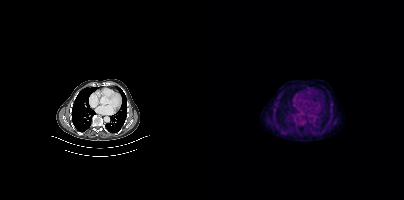
No PSMA-avid tumor lesions on this slice.